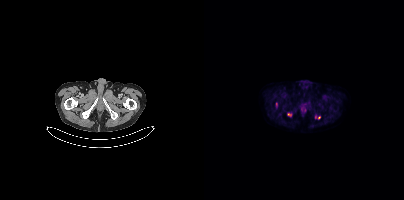
Coordinates are pixels of the whole 404×200 image, on the PET (right) panel. PSMA-avid tumor lesion bounding box (x0,y0,x1,y1): [287,113,291,116]. Small PSMA-avid foci (2 to 4 PET voxels across) near (center x, center y): (276, 104); (319, 117).